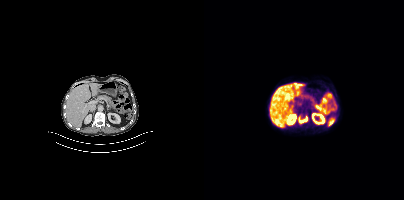
Technique: Paired axial CT (left) and PSMA PET (right), [18F]PSMA-1007 tracer. slice 204 of 413.
Findings: Coordinates are pixels of the whole 404×200 image, on the PET (right) panel. PSMA-avid tumor lesion bounding box (x0,y0,x1,y1): [298,116,307,123].